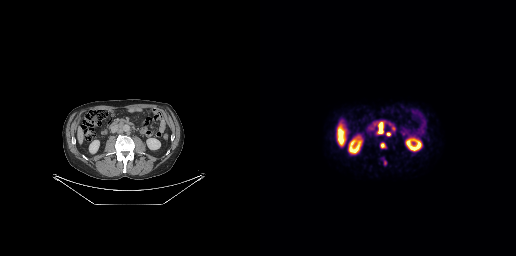
Technique: Left: CT. Right: PSMA PET, same axial level, 18F-PSMA tracer. acquired on GE Discovery 690. slice position z = -454 mm.
Findings: Coordinates are pixels of the whole 516×256 image, on the PET (right) panel. PSMA-avid tumor lesion bounding boxes (x0, y0)-(x1, y1): (377, 121)-(384, 134) | (380, 143)-(385, 147) | (383, 158)-(386, 165) | (386, 132)-(390, 136). Small PSMA-avid focus (2 to 4 PET voxels across) near (center x, center y): (393, 128).